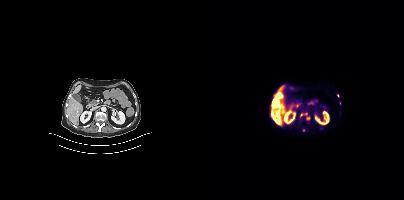
modality: PSMA PET/CT | tracer: 18F | view: axial
Coordinates are pixels of the whole 404×200 image, on the PET (right) panel. (showing 2 of 4 foci) PSMA-avid tumor lesion bounding box (x1, y1, x2, y2): x1=272 y1=99 x2=277 y2=106. Small PSMA-avid focus (2 to 4 PET voxels across) near (center x, center y): (338, 95).